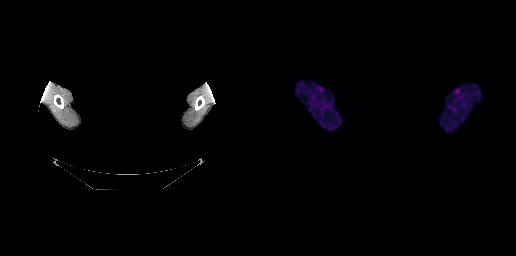
modality: PSMA PET/CT | tracer: [18F]PSMA-1007 | view: axial | PET matrix: 256×256 | de-identification: head region blanked (face removed)
No PSMA-avid tumor lesions on this slice.